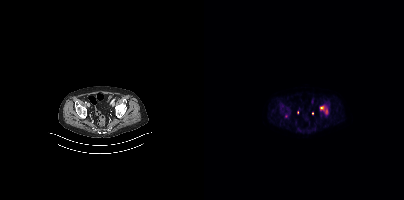
Coordinates are pixels of the whole 404×200 image, on the PET (right) panel. PSMA-avid tumor lesion bounding boxes (x0, y0)-(x1, y1): (320, 105)-(328, 114) | (280, 104)-(283, 109). Small PSMA-avid focus (2 to 4 PET voxels across) near (center x, center y): (285, 116). Two-panel axial: CT | PSMA PET, [18F]PSMA-1007 tracer. Slice position z = -1511 mm. PET matrix 200×200, 4.1 mm in-plane voxel size.